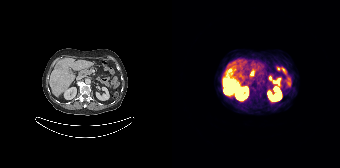
Coordinates are pixels of the whole 340×168 image, on the PET (right) panel. PSMA-avid tumor lesion bounding boxes (x1, y1, x2, y2): x1=223 y1=78 x2=239 y2=94 | x1=228 y1=68 x2=232 y2=72. Small PSMA-avid focus (2 to 4 PET voxels across) near (center x, center y): (234, 70).
modality: PSMA PET/CT | tracer: 68Ga-PSMA | view: axial